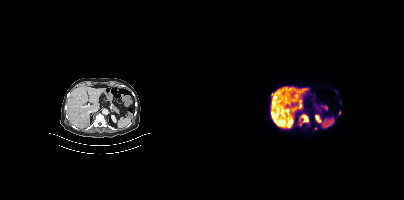
Left: CT. Right: PSMA PET, same axial level, 18F tracer. Slice position z = -574 mm.
Coordinates are pixels of the whole 404×200 image, on the PET (right) panel. PSMA-avid tumor lesion bounding boxes:
| # | x0 | y0 | x1 | y1 |
|---|---|---|---|---|
| 1 | 271 | 113 | 279 | 123 |
| 2 | 280 | 108 | 289 | 113 |
| 3 | 302 | 115 | 308 | 121 |
| 4 | 298 | 88 | 302 | 92 |
Small PSMA-avid foci (2 to 4 PET voxels across) near (center x, center y): (339, 112); (306, 88).